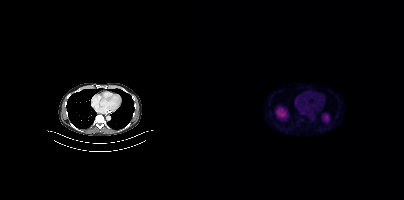
Technique: Left: CT. Right: PSMA PET, same axial level, 18F-PSMA tracer. acquired on Siemens Biograph mCT Flow 20. slice 229 of 377. PET matrix 200×200, 4.1 mm in-plane voxel size.
Findings: Negative for PSMA-avid disease on this slice.